- privacy masking over the head, with the pixels inside a rectangle set to black
- Two-panel axial: CT | PSMA PET, [18F]PSMA-1007 tracer
- acquired on Siemens Biograph mCT Flow 20
- PET matrix 200×200, 4.1 mm in-plane voxel size
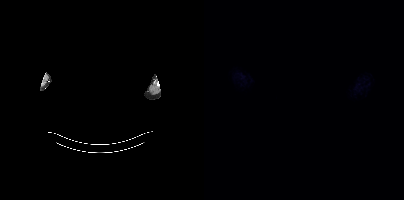
Findings: No tumor lesions annotated on this slice.